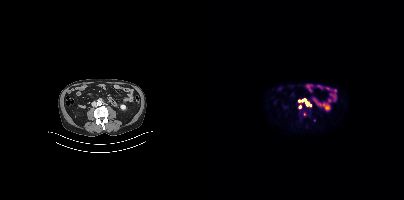
{"modality":"PSMA PET/CT","view":"axial","tracer":"18F","image_size":[404,200],"boxes_on":"pet_panel","coord_format":"x0,y0,x1,y1","partial":true,"lesion_bboxes":[[303,112,306,116],[306,102,310,105]],"small_foci_centers":[[303,100],[300,106]]}